Two-panel axial: CT | PSMA PET, 18F tracer. Acquired on Siemens Biograph mCT Flow 20. PET matrix 200×200, 4.1 mm in-plane voxel size.
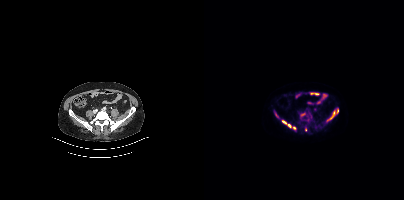
Coordinates are pixels of the whole 404×200 image, on the PET (right) panel. PSMA-avid tumor lesion bounding boxes (partial; 2 more foci not listed):
| # | x0 | y0 | x1 | y1 |
|---|---|---|---|---|
| 1 | 329 | 109 | 338 | 119 |
| 2 | 282 | 120 | 291 | 127 |
Small PSMA-avid foci (2 to 4 PET voxels across) near (center x, center y): (294, 128); (305, 129).